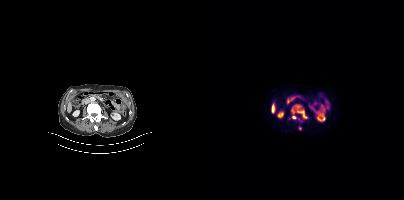
Paired axial CT (left) and PSMA PET (right), 18F-PSMA tracer. Slice 171 of 421. PET matrix 200×200, 4.1 mm in-plane voxel size. Coordinates are pixels of the whole 404×200 image, on the PET (right) panel. PSMA-avid tumor lesion bounding boxes (x0, y0)-(x1, y1): (291, 104)-(307, 119); (298, 126)-(301, 130). Small PSMA-avid focus (2 to 4 PET voxels across) near (center x, center y): (300, 120).